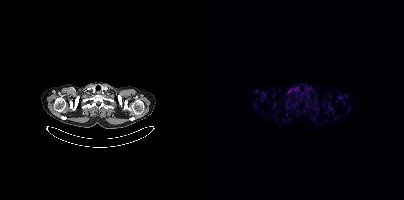
{"image_size":[404,200],"boxes_on":"pet_panel","coord_format":"x0,y0,x1,y1","partial":true,"lesion_bboxes":[],"modality":"PSMA PET/CT","view":"axial","tracer":"18F-PSMA"}